Head region blanked for anonymization (face removed). Paired axial CT (left) and PSMA PET (right), [18F]PSMA-1007 tracer. Slice position z = -270 mm.
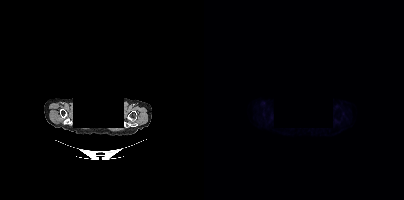
This slice has no annotated PSMA-avid lesion.